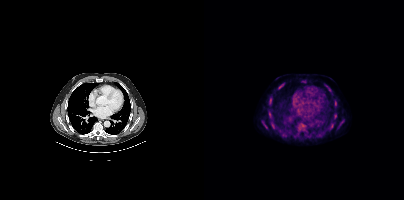
Coordinates are pixels of the whole 404×200 image, on the PET (right) panel. (showing 10 of 11 foci) PSMA-avid tumor lesion bounding boxes (x1, y1, x2, y2): x1=278 y1=84 x2=283 y2=88 / x1=339 y1=120 x2=344 y2=126 / x1=334 y1=101 x2=336 y2=105 / x1=263 y1=124 x2=267 y2=128. Small PSMA-avid foci (2 to 4 PET voxels across) near (center x, center y): (328, 86) / (269, 113) / (273, 126) / (271, 98) / (332, 124) / (303, 81).